- Left: CT. Right: PSMA PET, same axial level, [68Ga]Ga-PSMA-11 tracer
- slice position z = 1691 mm
- PET matrix 168×168, 4.1 mm in-plane voxel size
- the face region was removed for patient privacy by blanking a rectangle over the head
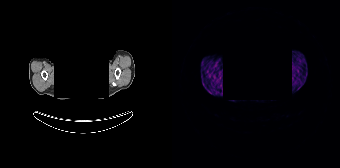
Findings: Negative for PSMA-avid disease on this slice.